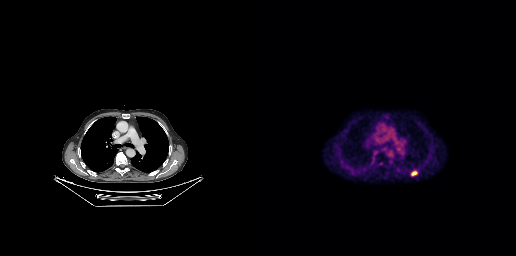
{"modality":"PSMA PET/CT","view":"axial","tracer":"18F-PSMA","image_size":[516,256],"boxes_on":"pet_panel","coord_format":"x0,y0,x1,y1","lesion_bboxes":[[411,170,417,176]]}